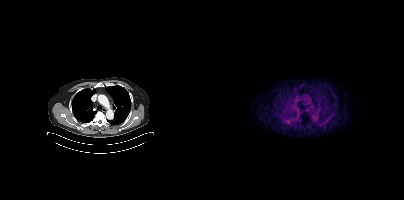
Findings: No tumor lesions annotated on this slice.
Technique: Left: CT. Right: PSMA PET, same axial level, 68Ga tracer. slice 326 of 433.